- Left: CT. Right: PSMA PET, same axial level, [18F]PSMA-1007 tracer
- acquired on Siemens Biograph mCT Flow 20
- PET matrix 200×200, 4.1 mm in-plane voxel size
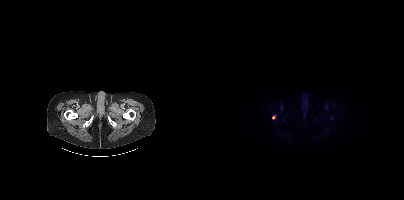
Findings: Coordinates are pixels of the whole 404×200 image, on the PET (right) panel. Small PSMA-avid focus (2 to 4 PET voxels across) near (center x, center y): (273, 117).